Technique: Two-panel axial: CT | PSMA PET, 18F-PSMA tracer. slice 418 of 429.
Note: A rectangle over the head was blacked out to remove identifiable facial features.
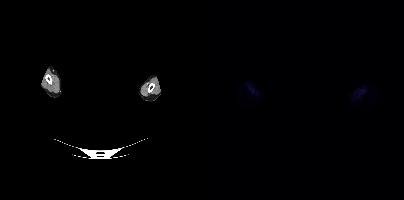
Findings: No PSMA-avid tumor lesions on this slice.